Left: CT. Right: PSMA PET, same axial level, 18F-PSMA tracer. Acquired on Siemens Biograph mCT Flow 20. Slice 134 of 415. PET matrix 200×200, 4.1 mm in-plane voxel size.
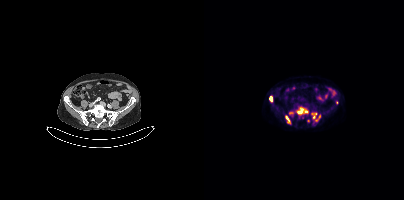
Coordinates are pixels of the whole 404×200 image, on the PET (right) panel. (showing 8 of 9 foci) PSMA-avid tumor lesion bounding boxes (x0,y0,x1,y1): [297,107,308,114] [285,115,290,123] [269,96,272,101] [312,113,316,118]. Small PSMA-avid foci (2 to 4 PET voxels across) near (center x, center y): (290, 112) (336, 102) (319, 116) (316, 120).